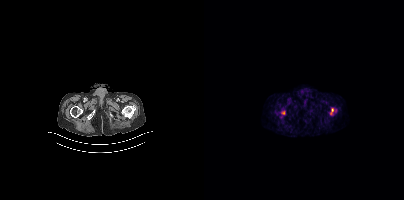
Coordinates are pixels of the whole 404×200 image, on the PET (right) panel. PSMA-avid tumor lesion bounding boxes (x0,y0,x1,y1): [330,108,333,115]; [281,110,285,114]. Small PSMA-avid focus (2 to 4 PET voxels across) near (center x, center y): (335, 110).